Left: CT. Right: PSMA PET, same axial level, [68Ga]Ga-PSMA-11 tracer.
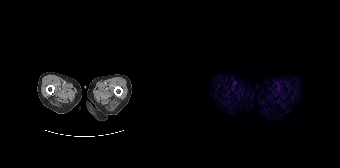
No PSMA-avid tumor lesions on this slice.